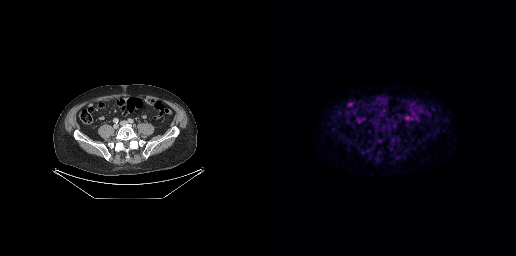
{"modality":"PSMA PET/CT","view":"axial","tracer":"18F","image_size":[516,256],"boxes_on":"pet_panel","coord_format":"x0,y0,x1,y1","partial":true,"lesion_bboxes":[]}